- de-identified by setting a box covering the face to black before release
- Left: CT. Right: PSMA PET, same axial level, 18F tracer
- acquired on Siemens Biograph mCT Flow 20
- slice position z = -206 mm
- PET matrix 200×200, 4.1 mm in-plane voxel size
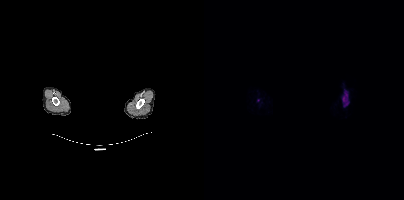
Findings: Coordinates are pixels of the whole 404×200 image, on the PET (right) panel. (showing 1 of 2 foci) PSMA-avid tumor lesion bounding box (x0, y0)-(x1, y1): (342, 92)-(348, 106).